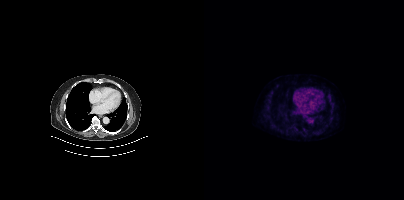
Technique: Left: CT. Right: PSMA PET, same axial level, 18F tracer. acquired on Siemens Biograph mCT Flow 20.
Findings: No PSMA-avid tumor lesions on this slice.